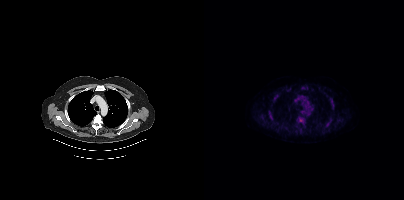
{"modality":"PSMA PET/CT","view":"axial","tracer":"[18F]PSMA-1007","image_size":[404,200],"boxes_on":"pet_panel","coord_format":"x0,y0,x1,y1","partial":true,"lesion_bboxes":[[297,116,305,126],[273,94,279,100],[268,110,272,116],[326,120,331,126],[329,97,333,102],[299,129,301,133]],"small_foci_centers":[[275,123],[303,89],[332,108],[319,126]]}